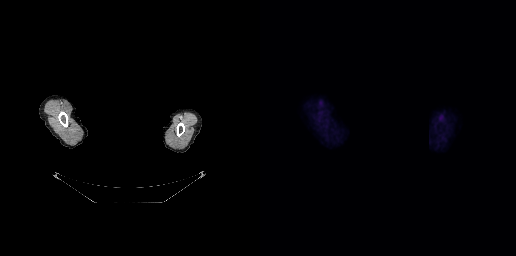
This slice has no annotated PSMA-avid lesion. Two-panel axial: CT | PSMA PET, [18F]PSMA-1007 tracer. Slice position z = -263 mm. PET matrix 256×256, 2.7 mm in-plane voxel size. The head region is masked for de-identification.